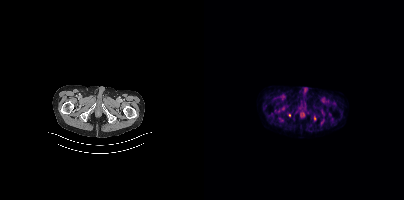
{"modality":"PSMA PET/CT","view":"axial","tracer":"18F-PSMA","image_size":[404,200],"boxes_on":"pet_panel","coord_format":"x0,y0,x1,y1","partial":true,"lesion_bboxes":[]}